Technique: Two-panel axial: CT | PSMA PET, [18F]PSMA-1007 tracer. acquired on Siemens Biograph mCT Flow 20. slice 197 of 407. PET matrix 200×200, 4.1 mm in-plane voxel size.
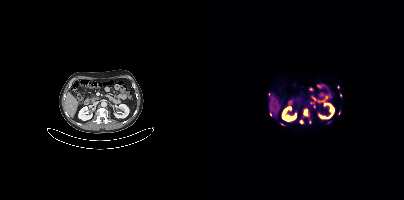
Findings: Coordinates are pixels of the whole 404×200 image, on the PET (right) panel. (showing 7 of 10 foci) PSMA-avid tumor lesion bounding box (x0, y0)-(x1, y1): (304, 109)-(308, 115). Small PSMA-avid foci (2 to 4 PET voxels across) near (center x, center y): (310, 121) / (301, 121) / (329, 122) / (270, 114) / (282, 124) / (339, 113).